Left: CT. Right: PSMA PET, same axial level, 18F tracer.
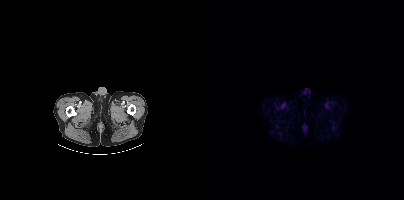
This slice has no annotated PSMA-avid lesion.